Technique: Two-panel axial: CT | PSMA PET, [68Ga]Ga-PSMA-11 tracer. acquired on Siemens Biograph 64-4R TruePoint. slice 184 of 195.
Note: A rectangular block over the head has been blanked out for de-identification.
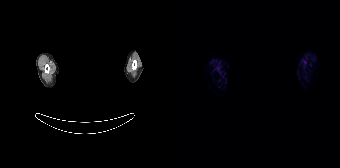
Findings: This slice has no annotated PSMA-avid lesion.